Technique: Two-panel axial: CT | PSMA PET, 18F-PSMA tracer. acquired on Siemens Biograph mCT Flow 20. slice position z = -1150 mm. PET matrix 200×200, 4.1 mm in-plane voxel size.
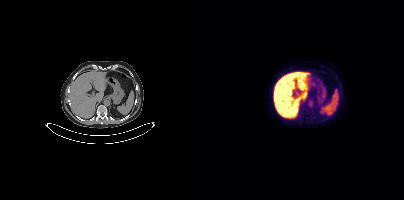
Findings: No PSMA-avid tumor lesions on this slice.